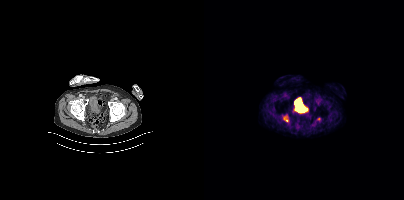
modality: PSMA PET/CT | tracer: [18F]PSMA-1007 | view: axial
Coordinates are pixels of the whole 404×200 image, on the PET (right) panel. PSMA-avid tumor lesion bounding box (x0,y0,x1,y1): [284,117,287,121]. Small PSMA-avid focus (2 to 4 PET voxels across) near (center x, center y): (318, 118).